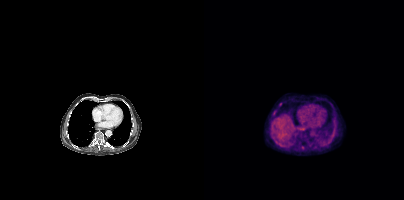
modality: PSMA PET/CT | tracer: 18F | view: axial
Coordinates are pixels of the whole 404×200 image, on the PET (right) panel. Small PSMA-avid foci (2 to 4 PET voxels across) near (center x, center y): (302, 147); (280, 104); (274, 112).